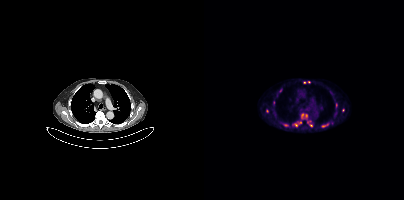
{"modality":"PSMA PET/CT","view":"axial","tracer":"[18F]PSMA-1007","image_size":[404,200],"boxes_on":"pet_panel","coord_format":"x0,y0,x1,y1","partial":true,"lesion_bboxes":[[321,123,328,127]],"small_foci_centers":[[302,115],[285,125],[296,125],[267,111],[306,115],[311,125],[304,82],[280,90],[336,105],[300,122],[308,81]]}